Technique: Paired axial CT (left) and PSMA PET (right), [18F]PSMA-1007 tracer. PET matrix 200×200, 4.1 mm in-plane voxel size.
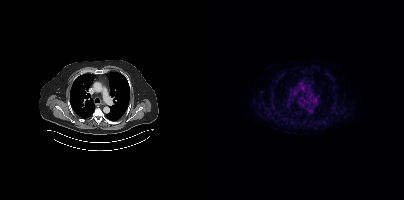
Findings: Coordinates are pixels of the whole 404×200 image, on the PET (right) panel. Small PSMA-avid focus (2 to 4 PET voxels across) near (center x, center y): (273, 107).